Technique: Two-panel axial: CT | PSMA PET, 18F tracer. acquired on Siemens Biograph mCT Flow 20.
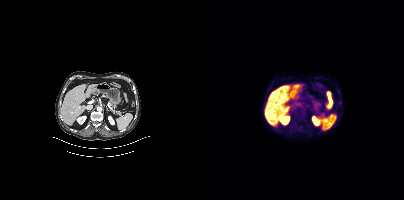
Findings: No tumor lesions annotated on this slice.